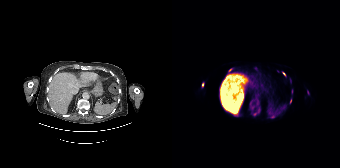
Coordinates are pixels of the whole 340×168 image, on the PET (right) panel. (showing 5 of 7 foci) PSMA-avid tumor lesion bounding box (x0, y0)-(x1, y1): (202, 82)-(204, 87). Small PSMA-avid foci (2 to 4 PET voxels across) near (center x, center y): (283, 73); (230, 70); (290, 100); (254, 113).